Paired axial CT (left) and PSMA PET (right), 68Ga tracer.
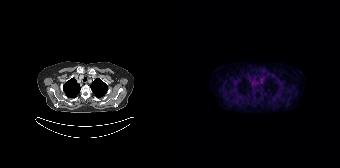
No PSMA-avid tumor lesions on this slice.